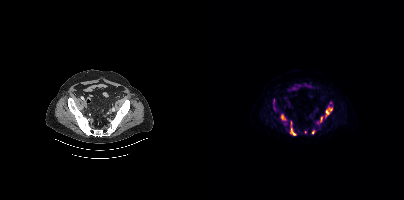
Findings: Coordinates are pixels of the whole 404×200 image, on the PET (right) panel. (showing 6 of 9 foci) PSMA-avid tumor lesion bounding boxes (x0,y0,x1,y1): [325,107,332,116], [290,127,296,135], [281,114,285,120], [320,116,322,122]. Small PSMA-avid foci (2 to 4 PET voxels across) near (center x, center y): (313, 131), (305, 132).
- Two-panel axial: CT | PSMA PET, 18F-PSMA tracer
- slice position z = -883 mm